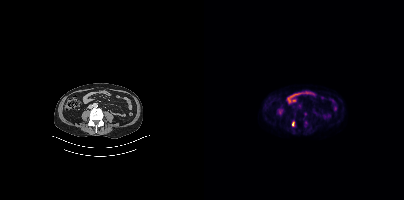
Paired axial CT (left) and PSMA PET (right), 18F-PSMA tracer. PET matrix 200×200, 4.1 mm in-plane voxel size. Coordinates are pixels of the whole 404×200 image, on the PET (right) panel. Small PSMA-avid focus (2 to 4 PET voxels across) near (center x, center y): (292, 124).